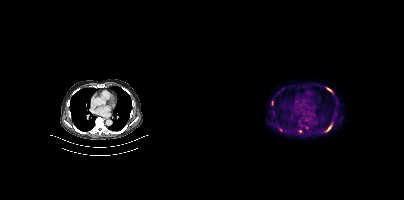
{"modality":"PSMA PET/CT","view":"axial","tracer":"[18F]PSMA-1007","image_size":[404,200],"boxes_on":"pet_panel","coord_format":"x0,y0,x1,y1","lesion_bboxes":[[326,125,331,131],[326,87,331,91],[272,101,273,105]],"small_foci_centers":[[300,131],[280,129]]}